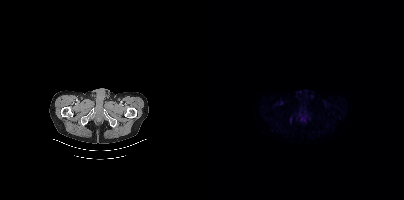
{"modality":"PSMA PET/CT","view":"axial","tracer":"[18F]PSMA-1007","image_size":[404,200],"boxes_on":"pet_panel","coord_format":"x0,y0,x1,y1","lesion_bboxes":[[290,117,292,121]]}